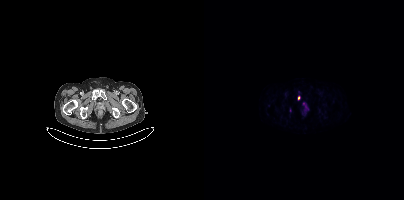
Coordinates are pixels of the whole 404×200 image, on the PET (right) panel. Small PSMA-avid focus (2 to 4 PET voxels across) near (center x, center y): (298, 97).